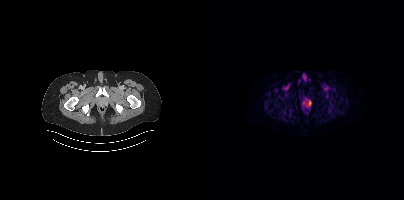
{"modality":"PSMA PET/CT","view":"axial","tracer":"18F","image_size":[404,200],"boxes_on":"pet_panel","coord_format":"x0,y0,x1,y1","lesion_bboxes":[],"small_foci_centers":[[309,103]]}